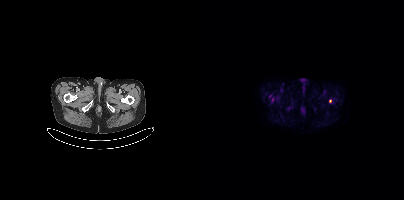
Two-panel axial: CT | PSMA PET, [18F]PSMA-1007 tracer. Acquired on Siemens Biograph mCT Flow 20. PET matrix 200×200, 4.1 mm in-plane voxel size. Coordinates are pixels of the whole 404×200 image, on the PET (right) panel. Small PSMA-avid foci (2 to 4 PET voxels across) near (center x, center y): (330, 101), (271, 100).